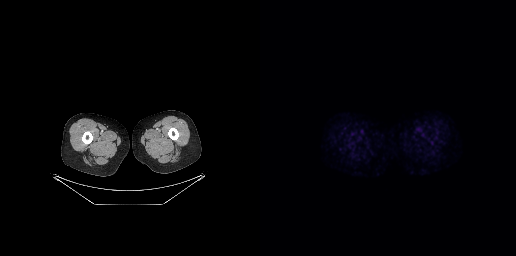
Negative for PSMA-avid disease on this slice.